modality: PSMA PET/CT | tracer: 18F-PSMA | view: axial
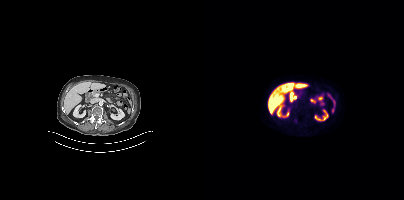
Coordinates are pixels of the whole 404×200 image, on the PET (right) panel. Small PSMA-avid focus (2 to 4 PET voxels across) near (center x, center y): (295, 120).